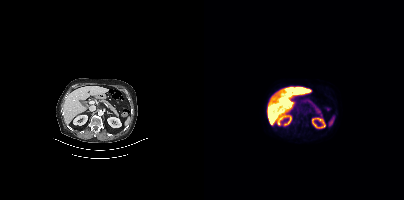
{"modality":"PSMA PET/CT","view":"axial","tracer":"[18F]PSMA-1007","image_size":[404,200],"boxes_on":"pet_panel","coord_format":"x0,y0,x1,y1","psma_avid_lesions":false}